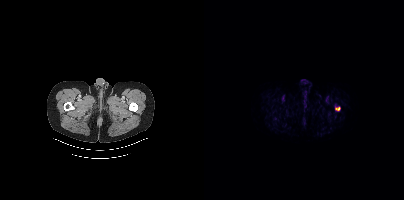
- Paired axial CT (left) and PSMA PET (right), 18F-PSMA tracer
- PET matrix 200×200, 4.1 mm in-plane voxel size
Findings: Coordinates are pixels of the whole 404×200 image, on the PET (right) panel. PSMA-avid tumor lesion bounding box (x0, y0)-(x1, y1): (335, 106)-(340, 111).